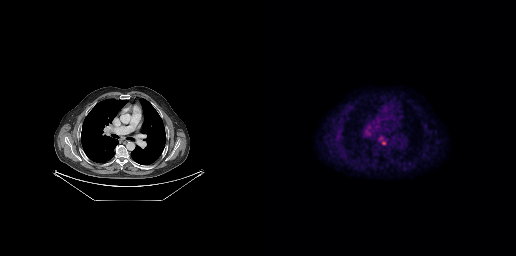
{"modality":"PSMA PET/CT","view":"axial","tracer":"18F","image_size":[516,256],"boxes_on":"pet_panel","coord_format":"x0,y0,x1,y1","lesion_bboxes":[[381,141,386,145]]}